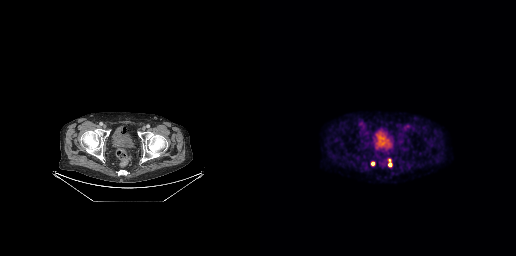
Coordinates are pixels of the whole 516×256 image, on the PET (right) panel. Small PSMA-avid foci (2 to 4 PET voxels across) near (center x, center y): (390, 164); (373, 163).
modality: PSMA PET/CT | tracer: 18F-PSMA | view: axial | PET matrix: 256×256